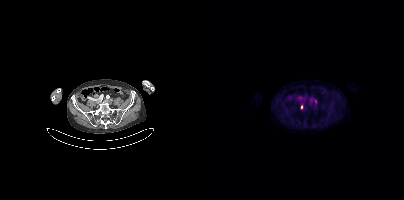
Left: CT. Right: PSMA PET, same axial level, 18F tracer. Acquired on Siemens Biograph mCT Flow 20. Coordinates are pixels of the whole 404×200 image, on the PET (right) panel. Small PSMA-avid foci (2 to 4 PET voxels across) near (center x, center y): (301, 106), (315, 101).